Two-panel axial: CT | PSMA PET, 68Ga-PSMA tracer. PET matrix 256×256, 2.7 mm in-plane voxel size.
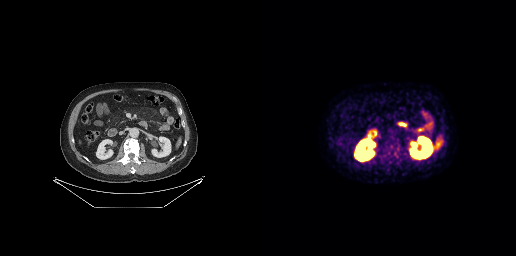
No PSMA-avid tumor lesions on this slice.